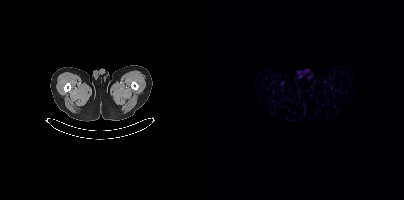
Two-panel axial: CT | PSMA PET, 68Ga-PSMA tracer. Acquired on Siemens Biograph mCT Flow 20. Slice position z = -1856 mm. This slice has no annotated PSMA-avid lesion.